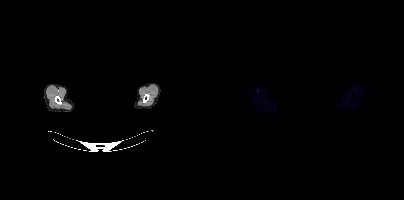
Technique: Paired axial CT (left) and PSMA PET (right), 18F tracer. acquired on Siemens Biograph mCT Flow 20.
Note: Face de-identified by blanking a block of the head.
Findings: No tumor lesions annotated on this slice.